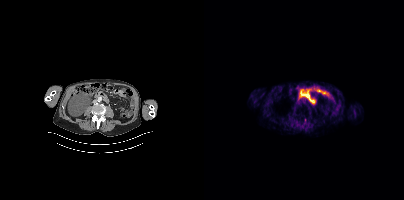
modality: PSMA PET/CT | tracer: 18F-PSMA | view: axial | PET matrix: 200×200
Only PSMA-avid lesion pieces thinner than 2 PET voxels on this slice (not listed).